- Paired axial CT (left) and PSMA PET (right), [68Ga]Ga-PSMA-11 tracer
- PET matrix 168×168, 4.1 mm in-plane voxel size
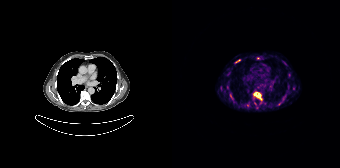
Findings: Coordinates are pixels of the whole 340×168 image, on the PET (right) panel. (showing 4 of 6 foci) PSMA-avid tumor lesion bounding boxes (x0,y0,x1,y1): [253,92,262,100], [235,59,240,62]. Small PSMA-avid foci (2 to 4 PET voxels across) near (center x, center y): (227, 87), (279, 103).